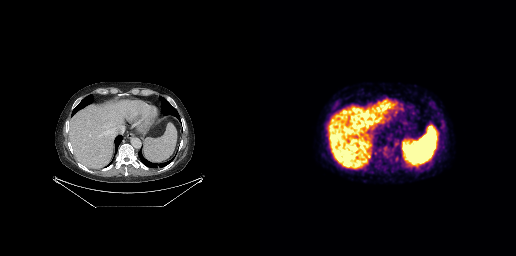
Two-panel axial: CT | PSMA PET, [18F]PSMA-1007 tracer. Acquired on GE Discovery 690. Negative for PSMA-avid disease on this slice.